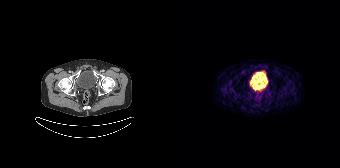
Findings: This slice has no annotated PSMA-avid lesion.
Technique: Paired axial CT (left) and PSMA PET (right), 68Ga tracer. slice position z = -1610 mm. PET matrix 168×168, 4.1 mm in-plane voxel size.